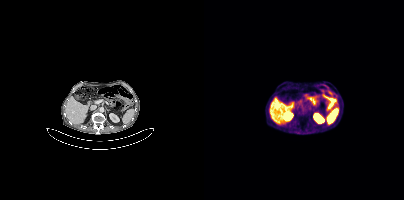
Negative for PSMA-avid disease on this slice.